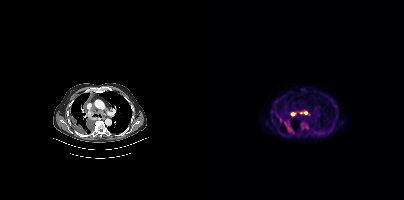
modality: PSMA PET/CT | tracer: 18F-PSMA | view: axial | PET matrix: 200×200
Coordinates are pixels of the whole 404×200 image, on the PET (right) panel. PSMA-avid tumor lesion bounding boxes (x0,y0,x1,y1): [279,118,292,131]; [301,123,308,129]; [299,111,307,114]; [291,112,296,115].